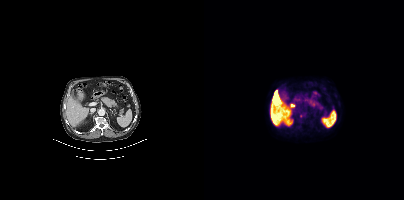
{"image_size":[404,200],"boxes_on":"pet_panel","coord_format":"x0,y0,x1,y1","lesion_bboxes":[],"small_foci_centers":[[300,116]],"modality":"PSMA PET/CT","view":"axial","tracer":"18F"}